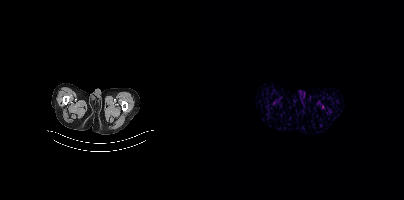
This slice has no annotated PSMA-avid lesion.
modality: PSMA PET/CT | tracer: [68Ga]Ga-PSMA-11 | view: axial | PET matrix: 200×200